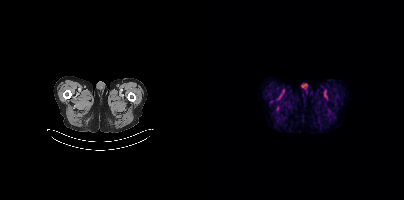
{"image_size":[404,200],"boxes_on":"pet_panel","coord_format":"x0,y0,x1,y1","psma_avid_lesions":false,"modality":"PSMA PET/CT","view":"axial","tracer":"[18F]PSMA-1007"}